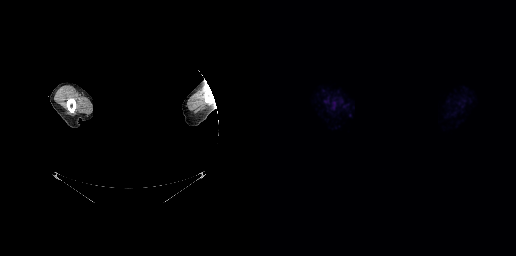
This slice has no annotated PSMA-avid lesion. A rectangle over the head was blacked out to remove identifiable facial features. Paired axial CT (left) and PSMA PET (right), 18F-PSMA tracer. Acquired on GE Discovery 690.